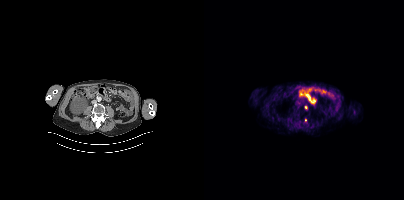
Coordinates are pixels of the whole 404×200 image, on the PET (right) panel. (showing 1 of 2 foci) Small PSMA-avid focus (2 to 4 PET voxels across) near (center x, center y): (305, 120).